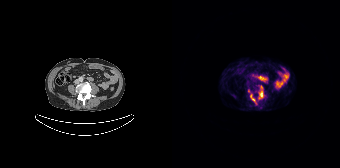
Coordinates are pixels of the whole 340×168 image, on the PET (right) panel. Small PSMA-avid foci (2 to 4 PET voxels across) near (center x, center y): (261, 94); (253, 99).